Technique: Left: CT. Right: PSMA PET, same axial level, 18F-PSMA tracer. acquired on Siemens Biograph mCT Flow 20. slice 72 of 373.
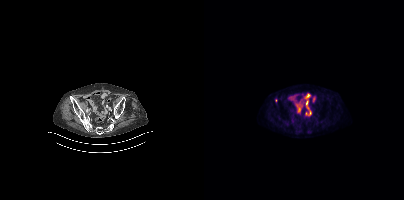
Findings: Coordinates are pixels of the whole 404×200 image, on the PET (right) panel. Small PSMA-avid focus (2 to 4 PET voxels across) near (center x, center y): (276, 100).